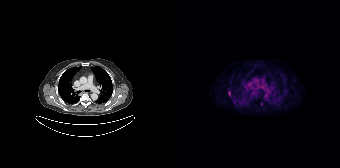
{"modality":"PSMA PET/CT","view":"axial","tracer":"18F-PSMA","image_size":[340,168],"boxes_on":"pet_panel","coord_format":"x0,y0,x1,y1","partial":true,"lesion_bboxes":[],"small_foci_centers":[[229,93]]}